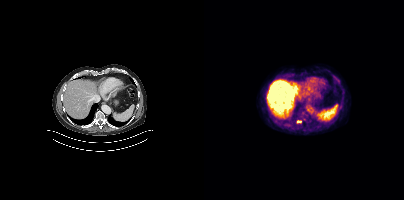
{"modality":"PSMA PET/CT","view":"axial","tracer":"[18F]PSMA-1007","image_size":[404,200],"boxes_on":"pet_panel","coord_format":"x0,y0,x1,y1","lesion_bboxes":[[297,120,301,122]]}